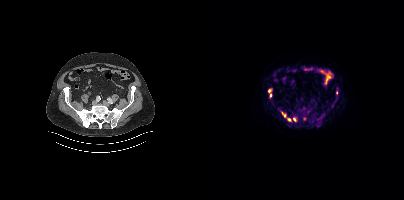
modality: PSMA PET/CT | tracer: 18F-PSMA | view: axial
Coordinates are pixels of the whole 404×200 image, on the PET (right) panel. (showing 7 of 8 foci) PSMA-avid tumor lesion bounding boxes (x0, y0)-(x1, y1): (317, 119)-(321, 124) / (287, 118)-(291, 121) / (282, 112)-(285, 117). Small PSMA-avid foci (2 to 4 PET voxels across) near (center x, center y): (294, 119) / (304, 119) / (270, 95) / (336, 92).